Technique: Left: CT. Right: PSMA PET, same axial level, 18F-PSMA tracer. acquired on Siemens Biograph mCT Flow 20. slice 48 of 433. PET matrix 200×200, 4.1 mm in-plane voxel size.
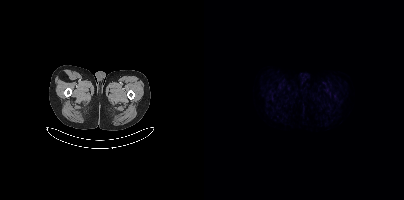
Findings: No tumor lesions annotated on this slice.